Left: CT. Right: PSMA PET, same axial level, 18F tracer. Slice 250 of 403.
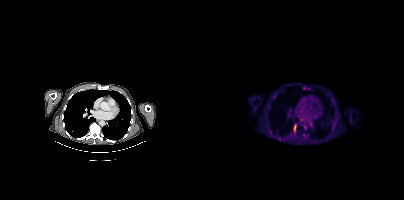
Coordinates are pixels of the whole 404×200 image, on the PET (right) panel. PSMA-avid tumor lesion bounding box (x0,y0,x1,y1): [294,124,296,131]. Small PSMA-avid focus (2 to 4 PET voxels across) near (center x, center y): (304, 87).